- Left: CT. Right: PSMA PET, same axial level, 68Ga-PSMA tracer
- acquired on Siemens Biograph mCT Flow 20
- PET matrix 200×200, 4.1 mm in-plane voxel size
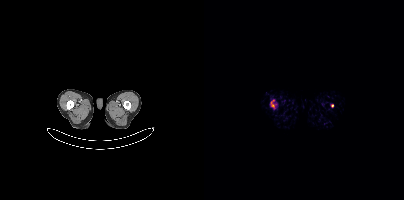
Findings: Coordinates are pixels of the whole 404×200 image, on the PET (right) panel. Small PSMA-avid foci (2 to 4 PET voxels across) near (center x, center y): (332, 105) | (272, 105).